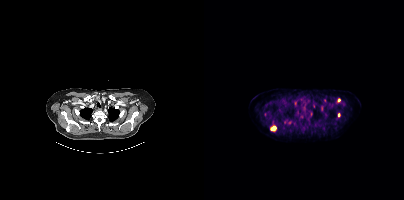
Findings: Coordinates are pixels of the whole 404×200 image, on the PET (right) panel. (showing 6 of 11 foci) PSMA-avid tumor lesion bounding box (x0, y0)-(x1, y1): (270, 126)-(276, 130). Small PSMA-avid foci (2 to 4 PET voxels across) near (center x, center y): (311, 114) | (290, 123) | (338, 100) | (338, 115) | (284, 122).
Technique: Left: CT. Right: PSMA PET, same axial level, 18F-PSMA tracer. slice 364 of 448. PET matrix 200×200, 4.1 mm in-plane voxel size.